Two-panel axial: CT | PSMA PET, 18F-PSMA tracer. Acquired on Siemens Biograph mCT Flow 20.
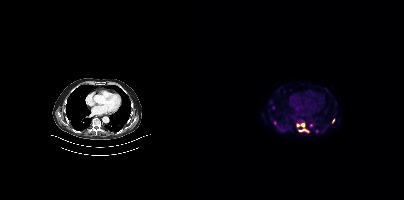
Coordinates are pixels of the whole 404×200 image, on the PET (right) panel. (showing 5 of 6 foci) PSMA-avid tumor lesion bounding box (x1, y1, x2, y2): x1=298 y1=129 x2=308 y2=131. Small PSMA-avid foci (2 to 4 PET voxels across) near (center x, center y): (302, 124) | (311, 125) | (298, 125) | (333, 120).